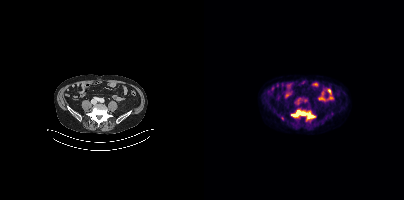
{"image_size":[404,200],"boxes_on":"pet_panel","coord_format":"x0,y0,x1,y1","lesion_bboxes":[[292,110,313,118]],"modality":"PSMA PET/CT","view":"axial","tracer":"[18F]PSMA-1007"}